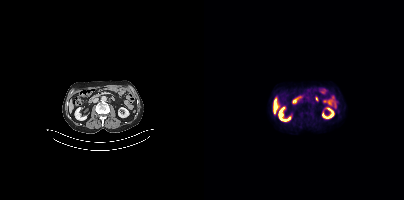
No tumor lesions annotated on this slice. Paired axial CT (left) and PSMA PET (right), 18F tracer. Slice 180 of 423.